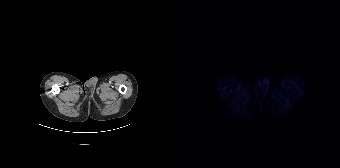
Technique: Two-panel axial: CT | PSMA PET, 18F tracer. acquired on Siemens Biograph 64-4R TruePoint.
Findings: This slice has no annotated PSMA-avid lesion.